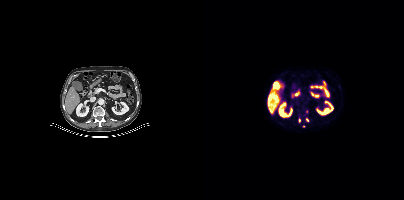
Coordinates are pixels of the whole 404×200 image, on the PET (right) panel. (showing 3 of 4 foci) Small PSMA-avid foci (2 to 4 PET voxels across) near (center x, center y): (307, 119), (299, 120), (306, 111). Paired axial CT (left) and PSMA PET (right), 18F-PSMA tracer. Slice position z = -699 mm.